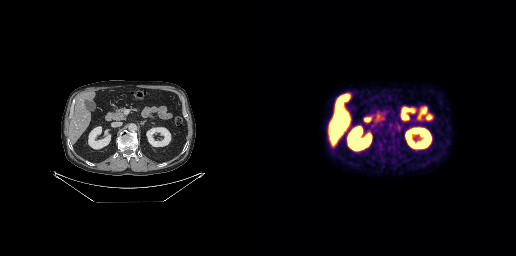
{"modality":"PSMA PET/CT","view":"axial","tracer":"18F-PSMA","image_size":[516,256],"boxes_on":"pet_panel","coord_format":"x0,y0,x1,y1","psma_avid_lesions":false}